Technique: Left: CT. Right: PSMA PET, same axial level, 18F tracer. acquired on Siemens Biograph mCT Flow 20. PET matrix 200×200, 4.1 mm in-plane voxel size.
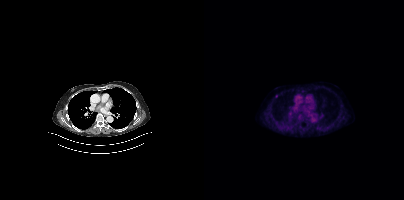
Findings: Coordinates are pixels of the whole 404×200 image, on the PET (right) panel. Small PSMA-avid focus (2 to 4 PET voxels across) near (center x, center y): (276, 96).